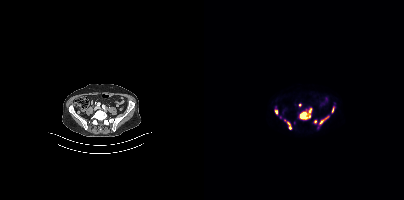
{"image_size":[404,200],"boxes_on":"pet_panel","coord_format":"x0,y0,x1,y1","partial":true,"lesion_bboxes":[[300,112,310,119],[319,116,328,124],[287,122,291,129],[275,110,277,114],[309,108,311,112],[332,108,333,112]],"small_foci_centers":[[315,121],[280,117],[299,104]],"modality":"PSMA PET/CT","view":"axial","tracer":"18F"}